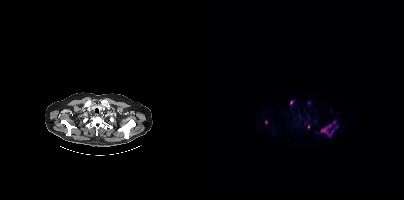
modality: PSMA PET/CT | tracer: 18F | view: axial | PET matrix: 200×200
Coordinates are pixels of the whole 404×200 image, on the PET (right) panel. PSMA-avid tumor lesion bounding boxes (x1, y1, x2, y2): x1=320 y1=121 x2=337 y2=136 | x1=291 y1=100 x2=293 y2=104. Small PSMA-avid foci (2 to 4 PET voxels across) near (center x, center y): (308, 126) | (266, 122) | (308, 102).